- Left: CT. Right: PSMA PET, same axial level, 18F tracer
- PET matrix 200×200, 4.1 mm in-plane voxel size
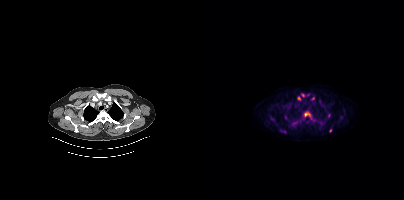
Findings: Coordinates are pixels of the whole 404×200 image, on the PET (right) panel. (showing 10 of 11 foci) PSMA-avid tumor lesion bounding boxes (x0,y0,x1,y1): [304,112,312,119] [280,129,286,133]. Small PSMA-avid foci (2 to 4 PET voxels across) near (center x, center y): (329, 115) (299, 98) (302, 95) (330, 130) (303, 117) (296, 122) (307, 121) (313, 98).